Left: CT. Right: PSMA PET, same axial level, [18F]PSMA-1007 tracer.
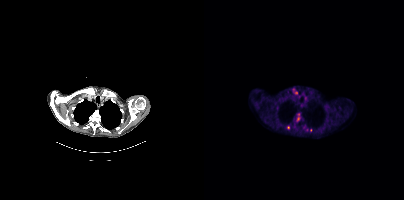
Coordinates are pixels of the whole 404×200 image, on the PET (right) panel. PSMA-avid tumor lesion bounding boxes (partial; 1 more focus not listed):
| # | x0 | y0 | x1 | y1 |
|---|---|---|---|---|
| 1 | 297 | 113 | 299 | 121 |
Small PSMA-avid foci (2 to 4 PET voxels across) near (center x, center y): (288, 127); (310, 130); (296, 92).